Two-panel axial: CT | PSMA PET, [18F]PSMA-1007 tracer. Slice position z = -1444 mm.
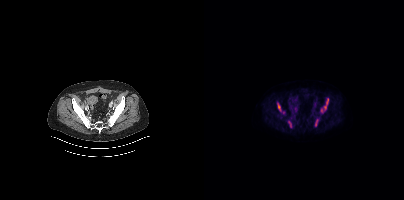
Coordinates are pixels of the whole 404×200 image, on the PET (right) panel. PSMA-avid tumor lesion bounding boxes (x1, y1, x2, y2): x1=277 y1=103 x2=281 y2=111 | x1=324 y1=98 x2=328 y2=109 | x1=315 y1=119 x2=317 y2=125. Small PSMA-avid foci (2 to 4 PET voxels across) near (center x, center y): (289, 122) | (321, 110) | (283, 112) | (290, 126).